modality: PSMA PET/CT | tracer: 18F-PSMA | view: axial
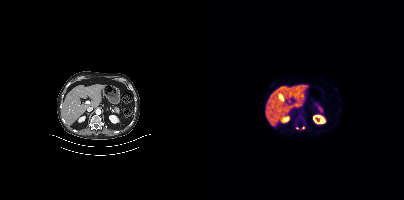
Coordinates are pixels of the whole 404×200 image, on the PET (right) panel. Small PSMA-avid foci (2 to 4 PET voxels across) near (center x, center y): (303, 127) / (297, 127).